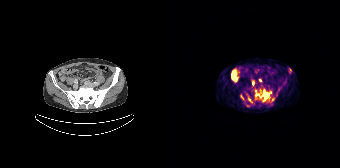
Coordinates are pixels of the whole 340×168 image, on the PET (right) panel. (showing 6 of 8 foci) PSMA-avid tumor lesion bounding boxes (x0, y0)-(x1, y1): (262, 89)-(271, 101); (247, 94)-(252, 103); (255, 93)-(260, 97); (240, 94)-(244, 99); (252, 81)-(253, 85). Small PSMA-avid focus (2 to 4 PET voxels across) near (center x, center y): (247, 105).